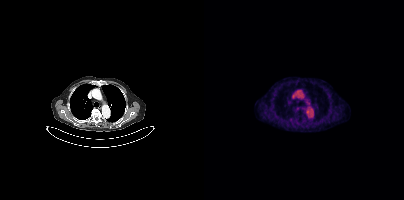
{"image_size":[404,200],"boxes_on":"pet_panel","coord_format":"x0,y0,x1,y1","lesion_bboxes":[],"small_foci_centers":[[291,119]],"modality":"PSMA PET/CT","view":"axial","tracer":"18F-PSMA"}